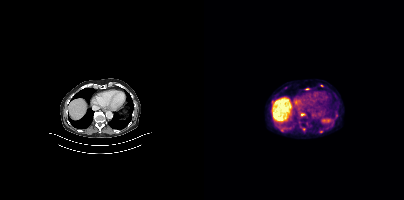
Technique: Paired axial CT (left) and PSMA PET (right), 18F tracer. acquired on Siemens Biograph mCT Flow 20. PET matrix 200×200, 4.1 mm in-plane voxel size.
Findings: Coordinates are pixels of the whole 404×200 image, on the PET (right) panel. (showing 4 of 6 foci) PSMA-avid tumor lesion bounding box (x1, y1, x2, y2): x1=305 y1=88 x2=309 y2=89. Small PSMA-avid foci (2 to 4 PET voxels across) near (center x, center y): (321, 85); (321, 131); (302, 114).